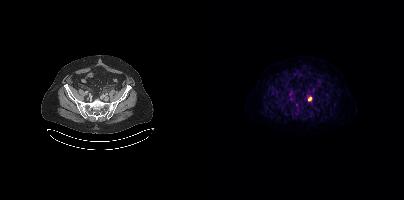
Paired axial CT (left) and PSMA PET (right), [18F]PSMA-1007 tracer. Slice 127 of 435. PET matrix 200×200, 4.1 mm in-plane voxel size.
Coordinates are pixels of the whole 404×200 image, on the PET (right) panel. PSMA-avid tumor lesion bounding boxes:
| # | x0 | y0 | x1 | y1 |
|---|---|---|---|---|
| 1 | 308 | 96 | 312 | 101 |
Small PSMA-avid focus (2 to 4 PET voxels across) near (center x, center y): (311, 112).